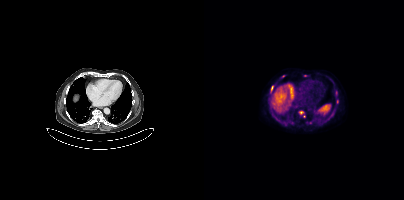
{"image_size":[404,200],"boxes_on":"pet_panel","coord_format":"x0,y0,x1,y1","partial":true,"lesion_bboxes":[[271,86,273,90]],"small_foci_centers":[[283,76],[337,101],[291,122],[301,112],[310,122]],"modality":"PSMA PET/CT","view":"axial","tracer":"18F-PSMA"}